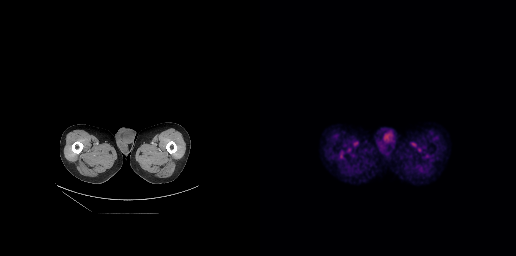
Technique: Two-panel axial: CT | PSMA PET, [18F]PSMA-1007 tracer. acquired on GE Discovery 690. slice 31 of 263. PET matrix 256×256, 2.7 mm in-plane voxel size.
Findings: No tumor lesions annotated on this slice.